Paired axial CT (left) and PSMA PET (right), 18F tracer. Slice 44 of 383.
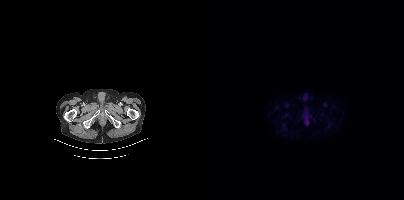
This slice has no annotated PSMA-avid lesion.